modality: PSMA PET/CT | tracer: 18F-PSMA | view: axial | PET matrix: 200×200
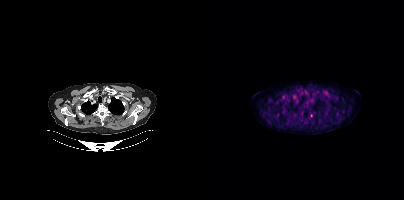
Coordinates are pixels of the whole 404×200 image, on the PET (right) panel. (showing 1 of 2 foci) Small PSMA-avid focus (2 to 4 PET voxels across) near (center x, center y): (311, 115).